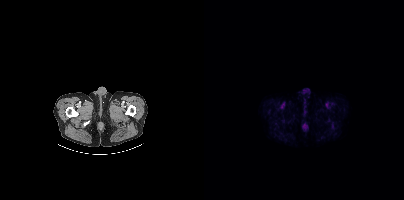
- Paired axial CT (left) and PSMA PET (right), [18F]PSMA-1007 tracer
Findings: Negative for PSMA-avid disease on this slice.